modality: PSMA PET/CT | tracer: 18F | view: axial | PET matrix: 256×256
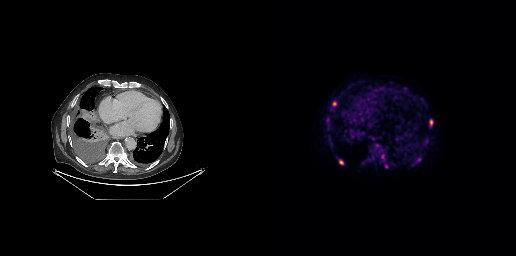
Coordinates are pixels of the whole 516×256 image, on the PET (right) panel. PSMA-avid tumor lesion bounding boxes (x0,y0,x1,y1): [429,119,433,126], [332,102,336,106], [339,160,343,164]. Small PSMA-avid foci (2 to 4 PET voxels across) near (center x, center y): (377, 145), (386, 165), (419, 159).